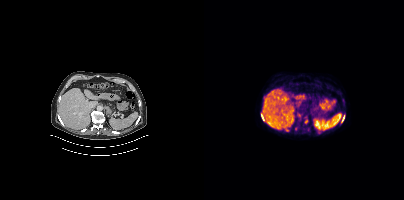
{"modality":"PSMA PET/CT","view":"axial","tracer":"18F-PSMA","image_size":[404,200],"boxes_on":"pet_panel","coord_format":"x0,y0,x1,y1","partial":true,"lesion_bboxes":[]}